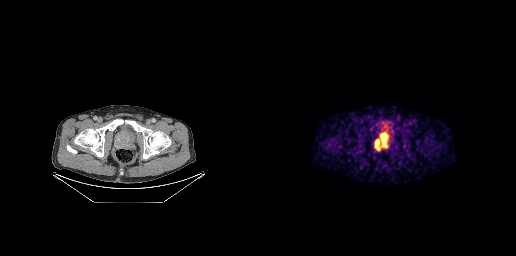
- Left: CT. Right: PSMA PET, same axial level, 18F-PSMA tracer
- acquired on GE Discovery 690
- slice 67 of 299
- PET matrix 256×256, 2.7 mm in-plane voxel size
Findings: Coordinates are pixels of the whole 516×256 image, on the PET (right) panel. PSMA-avid tumor lesion bounding box (x0,y0,x1,y1): [374,134,388,149].